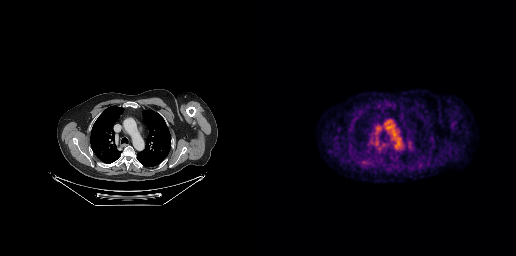
- Paired axial CT (left) and PSMA PET (right), 18F-PSMA tracer
- acquired on GE Discovery 690
- slice position z = -200 mm
Findings: Coordinates are pixels of the whole 516×256 image, on the PET (right) panel. Small PSMA-avid focus (2 to 4 PET voxels across) near (center x, center y): (420, 165).